Two-panel axial: CT | PSMA PET, [18F]PSMA-1007 tracer. PET matrix 200×200, 4.1 mm in-plane voxel size.
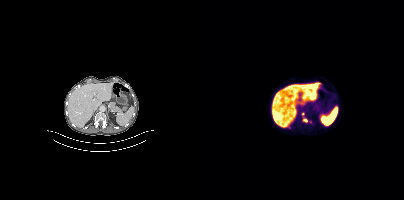
Coordinates are pixels of the whole 404×200 image, on the PET (right) panel. PSMA-avid tumor lesion bounding boxes:
| # | x0 | y0 | x1 | y1 |
|---|---|---|---|---|
| 1 | 302 | 117 | 308 | 122 |
Small PSMA-avid focus (2 to 4 PET voxels across) near (center x, center y): (303, 113).